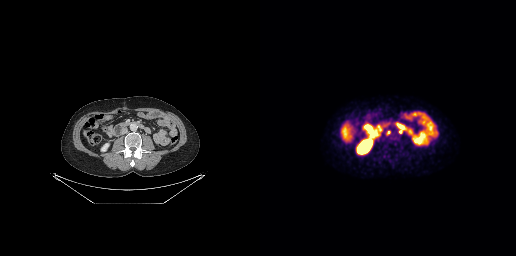
Coordinates are pixels of the whole 516×256 image, on the PET (right) panel. PSMA-avid tumor lesion bounding box (x1, y1, x2, y2): x1=399 y1=129 x2=402 y2=133. Small PSMA-avid focus (2 to 4 PET voxels across) near (center x, center y): (388, 132). Two-panel axial: CT | PSMA PET, 18F tracer. Acquired on GE Discovery 690. Slice position z = -492 mm.